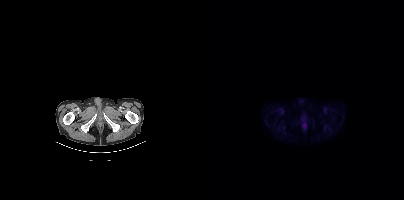
modality: PSMA PET/CT | tracer: 18F | view: axial | PET matrix: 200×200
No tumor lesions annotated on this slice.